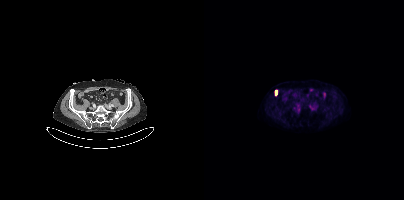
Left: CT. Right: PSMA PET, same axial level, 18F-PSMA tracer. Acquired on Siemens Biograph mCT Flow 20.
Coordinates are pixels of the whole 404×200 image, on the PET (right) panel. PSMA-avid tumor lesion bounding boxes:
| # | x0 | y0 | x1 | y1 |
|---|---|---|---|---|
| 1 | 275 | 90 | 277 | 95 |